- Left: CT. Right: PSMA PET, same axial level, 18F tracer
- acquired on GE Discovery 690
- slice 181 of 263
- PET matrix 256×256, 2.7 mm in-plane voxel size
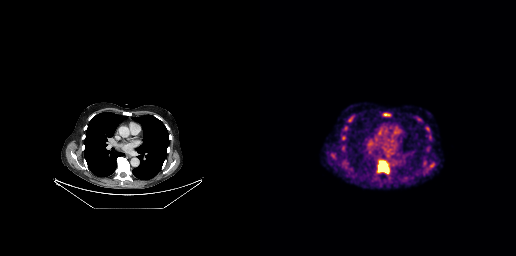
Findings: Coordinates are pixels of the whole 516×256 image, on the PET (right) panel. PSMA-avid tumor lesion bounding boxes (x0,y0,x1,y1): [377,161,389,173]; [384,113,389,115]. Small PSMA-avid foci (2 to 4 PET voxels across) near (center x, center y): (343, 137); (349, 121); (333, 155).